Technique: Left: CT. Right: PSMA PET, same axial level, 18F-PSMA tracer. acquired on Siemens Biograph mCT Flow 20. PET matrix 200×200, 4.1 mm in-plane voxel size.
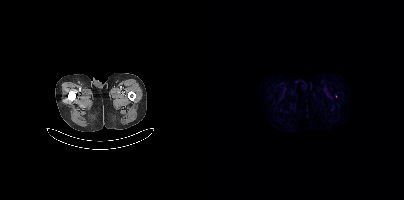
Findings: Only PSMA-avid lesion pieces thinner than 2 PET voxels on this slice (not listed).